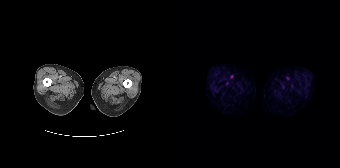
{"modality":"PSMA PET/CT","view":"axial","tracer":"18F","image_size":[340,168],"boxes_on":"pet_panel","coord_format":"x0,y0,x1,y1","psma_avid_lesions":false}